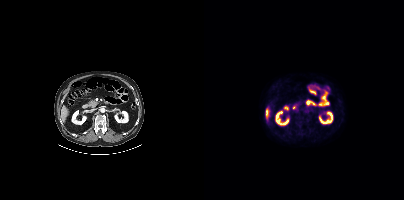
- Paired axial CT (left) and PSMA PET (right), 18F-PSMA tracer
- PET matrix 200×200, 4.1 mm in-plane voxel size
Findings: No PSMA-avid tumor lesions on this slice.